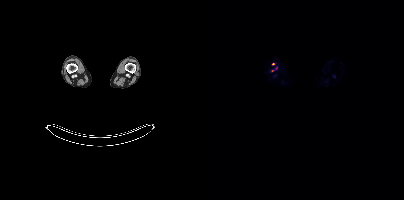
Technique: Two-panel axial: CT | PSMA PET, 18F tracer. acquired on Siemens Biograph mCT Flow 20.
Findings: Coordinates are pixels of the whole 404×200 image, on the PET (right) panel. (showing 1 of 2 foci) Small PSMA-avid focus (2 to 4 PET voxels across) near (center x, center y): (273, 63).